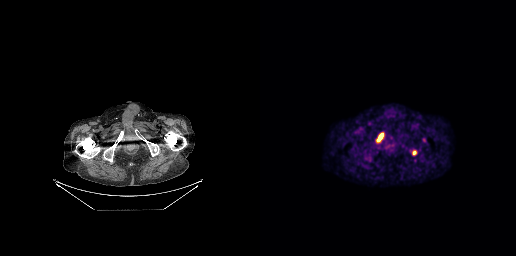
Coordinates are pixels of the whole 516×256 image, on the PET (right) panel. PSMA-avid tumor lesion bounding box (x0,y0,x1,y1): [377,133,383,141]. Small PSMA-avid focus (2 to 4 PET voxels across) near (center x, center y): (414, 152). Left: CT. Right: PSMA PET, same axial level, [18F]PSMA-1007 tracer. Slice position z = -683 mm. PET matrix 256×256, 2.7 mm in-plane voxel size.